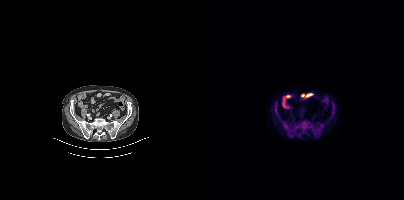
Coordinates are pixels of the whole 404×200 image, on the PET (right) panel. PSMA-avid tumor lesion bounding boxes:
| # | x0 | y0 | x1 | y1 |
|---|---|---|---|---|
| 1 | 332 | 104 | 335 | 113 |
| 2 | 275 | 104 | 278 | 116 |
Two-panel axial: CT | PSMA PET, 18F-PSMA tracer. Acquired on Siemens Biograph mCT Flow 20. PET matrix 200×200, 4.1 mm in-plane voxel size.